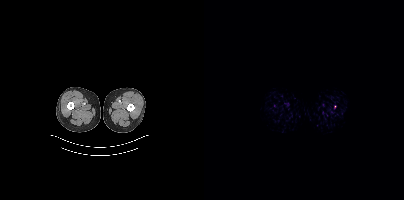
{"modality":"PSMA PET/CT","view":"axial","tracer":"18F-PSMA","image_size":[404,200],"boxes_on":"pet_panel","coord_format":"x0,y0,x1,y1","psma_avid_lesions":false}